Technique: Two-panel axial: CT | PSMA PET, 68Ga tracer. slice position z = -1620 mm.
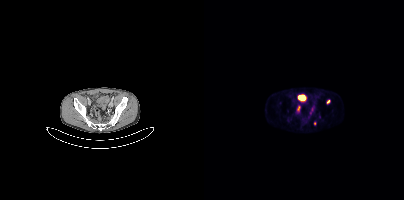
Findings: Coordinates are pixels of the whole 404×200 image, on the PET (right) panel. PSMA-avid tumor lesion bounding boxes (x0,y0,x1,y1): [310,106,314,114] [297,106,299,112]. Small PSMA-avid foci (2 to 4 PET voxels across) near (center x, center y): (328, 101) (315, 123).